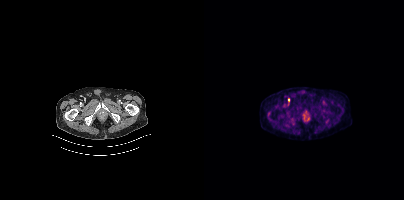
Coordinates are pixels of the whole 404×200 image, on the PET (right) panel. Small PSMA-avid focus (2 to 4 PET voxels across) near (center x, center y): (288, 99).